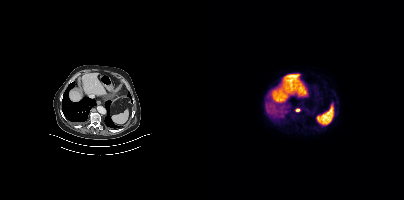
Coordinates are pixels of the whole 404×200 image, on the PET (right) panel. PSMA-avid tumor lesion bounding box (x0,y0,x1,y1): [295,109,299,111].